modality: PSMA PET/CT | tracer: 18F-PSMA | view: axial | PET matrix: 168×168
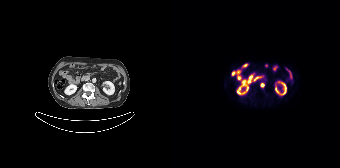
Coordinates are pixels of the whole 340×168 image, on the PET (right) panel. Small PSMA-avid focus (2 to 4 PET voxels across) near (center x, center y): (262, 85).